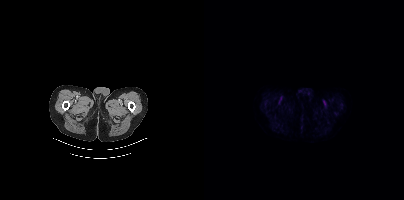
{"image_size":[404,200],"boxes_on":"pet_panel","coord_format":"x0,y0,x1,y1","psma_avid_lesions":false,"modality":"PSMA PET/CT","view":"axial","tracer":"18F-PSMA"}